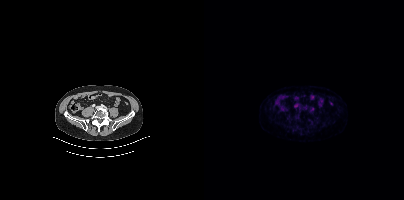
{"modality":"PSMA PET/CT","view":"axial","tracer":"68Ga","image_size":[404,200],"boxes_on":"pet_panel","coord_format":"x0,y0,x1,y1","psma_avid_lesions":false}